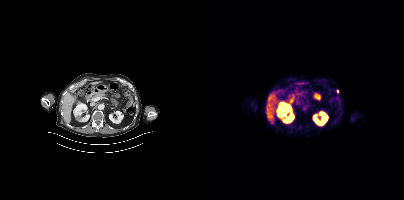
Coordinates are pixels of the whole 404×200 image, on the PET (right) panel. Small PSMA-avid focus (2 to 4 PET voxels across) near (center x, center y): (337, 91).